Technique: Paired axial CT (left) and PSMA PET (right), 18F tracer. PET matrix 200×200, 4.1 mm in-plane voxel size.
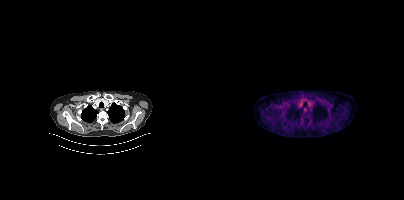
Findings: No PSMA-avid tumor lesions on this slice.